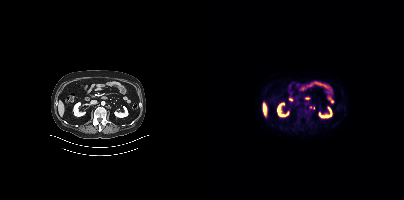
Findings: Coordinates are pixels of the whole 404×200 image, on the PET (right) panel. Small PSMA-avid foci (2 to 4 PET voxels across) near (center x, center y): (310, 107), (313, 108).
Technique: Paired axial CT (left) and PSMA PET (right), 18F-PSMA tracer. acquired on Siemens Biograph mCT Flow 20. PET matrix 200×200, 4.1 mm in-plane voxel size.